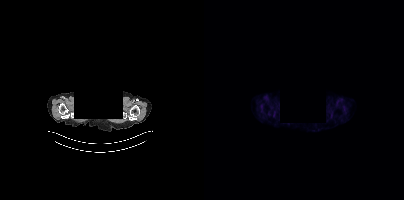
Findings: No PSMA-avid tumor lesions on this slice.
- Two-panel axial: CT | PSMA PET, 18F-PSMA tracer
- slice 317 of 356
- PET matrix 200×200, 4.1 mm in-plane voxel size
- the face region was removed for patient privacy by blanking a rectangle over the head